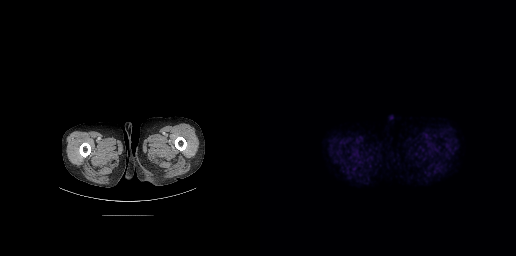
{"image_size":[516,256],"boxes_on":"pet_panel","coord_format":"x0,y0,x1,y1","psma_avid_lesions":false,"modality":"PSMA PET/CT","view":"axial","tracer":"18F"}